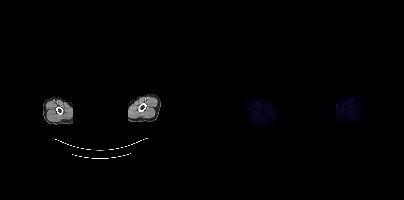
Left: CT. Right: PSMA PET, same axial level, 18F-PSMA tracer. Acquired on Siemens Biograph mCT Flow 20. Any black rectangle over the head is a privacy mask, not anatomy. This slice has no annotated PSMA-avid lesion.